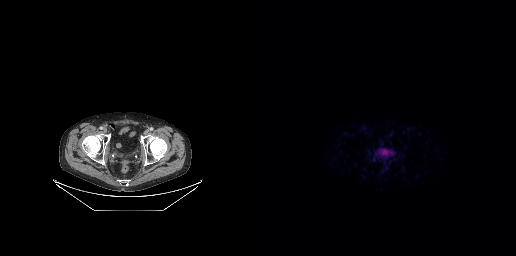
modality: PSMA PET/CT | tracer: [68Ga]Ga-PSMA-11 | view: axial
Negative for PSMA-avid disease on this slice.